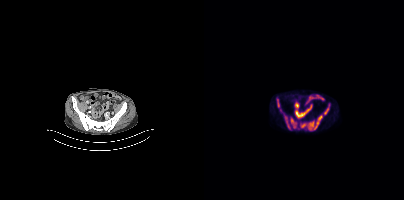
{"modality":"PSMA PET/CT","view":"axial","tracer":"18F-PSMA","image_size":[404,200],"boxes_on":"pet_panel","coord_format":"x0,y0,x1,y1","partial":true,"lesion_bboxes":[[300,104,329,130],[290,117,296,128],[284,115,289,127],[277,98,279,107]]}